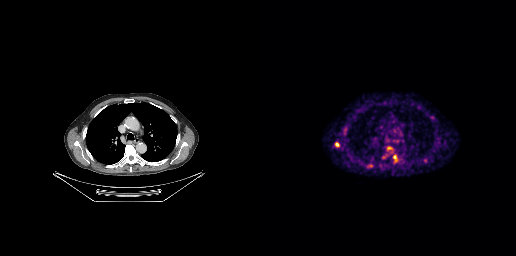
Findings: Coordinates are pixels of the whole 516×256 image, on the PET (right) panel. (showing 5 of 6 foci) PSMA-avid tumor lesion bounding boxes (x0, y0)-(x1, y1): (393, 154)-(398, 162); (367, 163)-(372, 168); (430, 116)-(434, 119). Small PSMA-avid foci (2 to 4 PET voxels across) near (center x, center y): (336, 144); (425, 160).
Technique: Paired axial CT (left) and PSMA PET (right), 68Ga-PSMA tracer. acquired on GE Discovery 690.